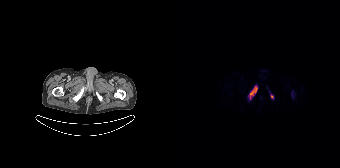
{"image_size":[340,168],"boxes_on":"pet_panel","coord_format":"x0,y0,x1,y1","lesion_bboxes":[[249,85,257,99],[271,94,273,98],[292,91,293,96]],"modality":"PSMA PET/CT","view":"axial","tracer":"18F-PSMA"}